de-identification: head region blacked out before release | modality: PSMA PET/CT | tracer: [18F]PSMA-1007 | view: axial
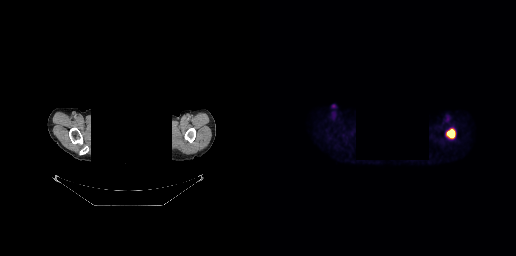
Coordinates are pixels of the whole 516×256 image, on the PET (right) panel. PSMA-avid tumor lesion bounding box (x1, y1, x2, y2): x1=446 y1=129 x2=455 y2=138.